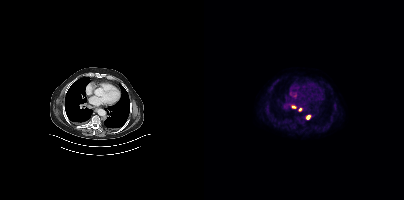
Technique: Paired axial CT (left) and PSMA PET (right), 18F tracer. PET matrix 200×200, 4.1 mm in-plane voxel size.
Findings: Coordinates are pixels of the whole 404×200 image, on the PET (right) panel. PSMA-avid tumor lesion bounding box (x1, y1, x2, y2): x1=307 y1=115 x2=310 y2=119. Small PSMA-avid foci (2 to 4 PET voxels across) near (center x, center y): (293, 106) | (300, 109).